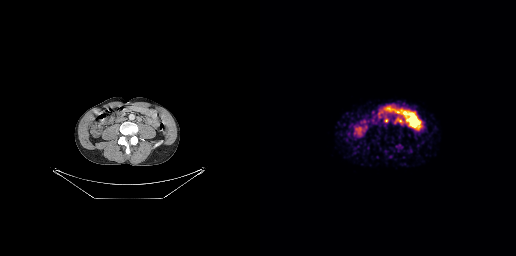
Technique: Two-panel axial: CT | PSMA PET, 68Ga tracer. PET matrix 256×256, 2.7 mm in-plane voxel size.
Findings: Coordinates are pixels of the whole 516×256 image, on the PET (right) panel. PSMA-avid tumor lesion bounding box (x0, y0)-(x1, y1): (385, 118)-(388, 122).